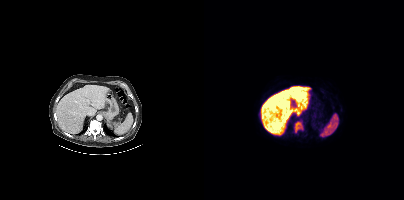
Coordinates are pixels of the whole 404×200 image, on the PET (right) panel. PSMA-avid tumor lesion bounding box (x1, y1, x2, y2): x1=294 y1=121 x2=303 y2=132.
modality: PSMA PET/CT | tracer: [18F]PSMA-1007 | view: axial